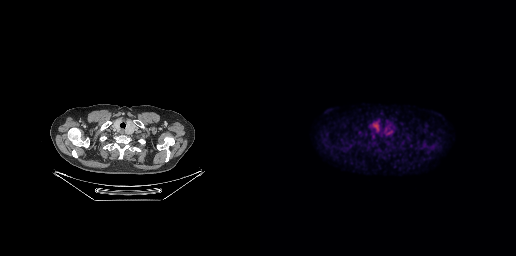
modality: PSMA PET/CT | tracer: [18F]PSMA-1007 | view: axial | PET matrix: 256×256
This slice has no annotated PSMA-avid lesion.